modality: PSMA PET/CT | tracer: [68Ga]Ga-PSMA-11 | view: axial
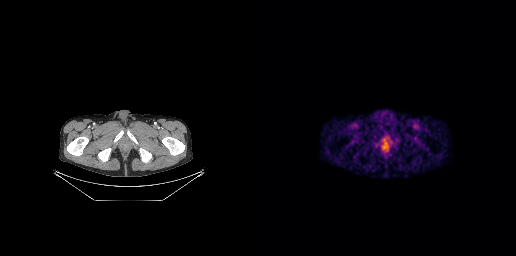
No tumor lesions annotated on this slice.